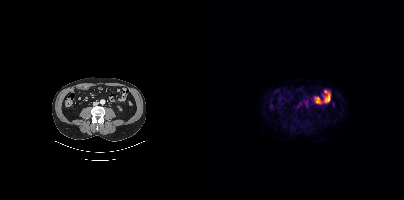
- Paired axial CT (left) and PSMA PET (right), 18F-PSMA tracer
- acquired on Siemens Biograph mCT Flow 20
- slice 163 of 438
Findings: No PSMA-avid tumor lesions on this slice.